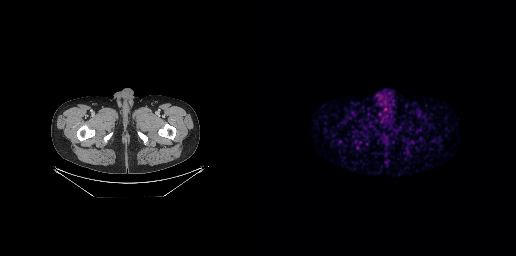
{"modality":"PSMA PET/CT","view":"axial","tracer":"68Ga","image_size":[516,256],"boxes_on":"pet_panel","coord_format":"x0,y0,x1,y1","psma_avid_lesions":false}